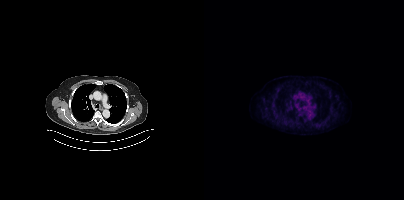
{"modality":"PSMA PET/CT","view":"axial","tracer":"[18F]PSMA-1007","image_size":[404,200],"boxes_on":"pet_panel","coord_format":"x0,y0,x1,y1","psma_avid_lesions":false}